Left: CT. Right: PSMA PET, same axial level, [18F]PSMA-1007 tracer. PET matrix 200×200, 4.1 mm in-plane voxel size.
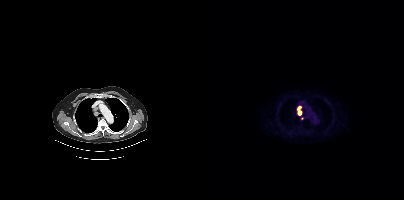
Coordinates are pixels of the whole 404×200 image, on the PET (right) panel. Small PSMA-avid foci (2 to 4 PET voxels across) near (center x, center y): (300, 112); (302, 118).